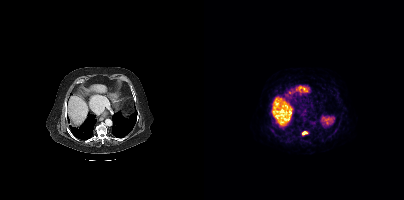
Findings: Coordinates are pixels of the whole 404×200 image, on the PET (right) panel. PSMA-avid tumor lesion bounding box (x0, y0)-(x1, y1): (302, 131)-(307, 135).
- Two-panel axial: CT | PSMA PET, 68Ga tracer
- slice 257 of 444